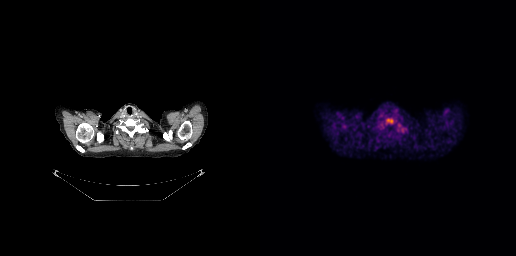
- Two-panel axial: CT | PSMA PET, 18F-PSMA tracer
- slice position z = -135 mm
- PET matrix 256×256, 2.7 mm in-plane voxel size
Findings: Coordinates are pixels of the whole 516×256 image, on the PET (right) panel. PSMA-avid tumor lesion bounding box (x1, y1, x2, y2): x1=386 y1=119 x2=393 y2=124.